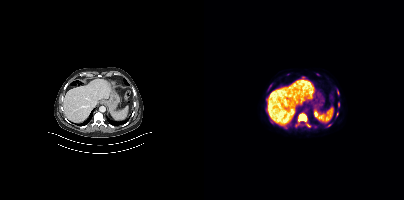
Coordinates are pixels of the whole 404×200 image, on the PET (right) panel. PSMA-avid tumor lesion bounding boxes (x0,y0,x1,y1): [298,114,306,120]; [296,122,299,126]; [338,102,339,106]; [306,124,310,126]; [327,124,331,126]; [337,90,338,94]. Small PSMA-avid focus (2 to 4 PET voxels across) near (center x, center y): (337, 114). Paired axial CT (left) and PSMA PET (right), 18F-PSMA tracer. PET matrix 200×200, 4.1 mm in-plane voxel size.